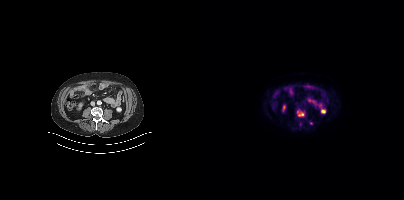
Technique: Paired axial CT (left) and PSMA PET (right), [18F]PSMA-1007 tracer. slice position z = -1282 mm. PET matrix 200×200, 4.1 mm in-plane voxel size.
Findings: Coordinates are pixels of the whole 404×200 image, on the PET (right) panel. (showing 1 of 2 foci) Small PSMA-avid focus (2 to 4 PET voxels across) near (center x, center y): (302, 114).